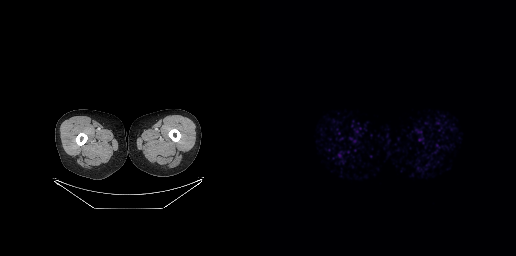
This slice has no annotated PSMA-avid lesion. Left: CT. Right: PSMA PET, same axial level, 68Ga tracer. Acquired on GE Discovery 690. Slice 7 of 263.